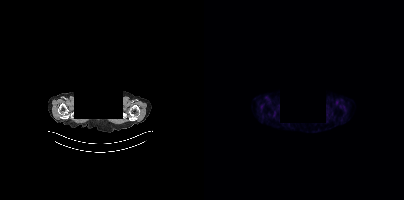
Findings: Negative for PSMA-avid disease on this slice.
Technique: Two-panel axial: CT | PSMA PET, 18F-PSMA tracer. slice 315 of 356. PET matrix 200×200, 4.1 mm in-plane voxel size.
Note: Any black rectangle over the head is a privacy mask, not anatomy.